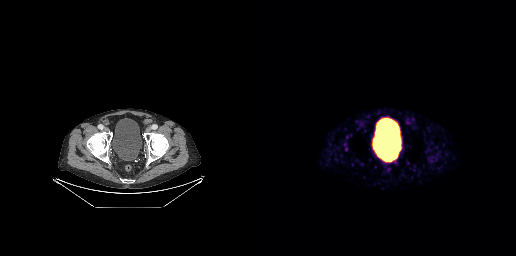
Negative for PSMA-avid disease on this slice.